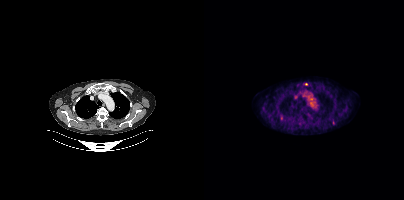
Two-panel axial: CT | PSMA PET, 18F-PSMA tracer. PET matrix 200×200, 4.1 mm in-plane voxel size.
Coordinates are pixels of the whole 404×200 image, on the PET (right) panel. PSMA-avid tumor lesion bounding boxes:
| # | x0 | y0 | x1 | y1 |
|---|---|---|---|---|
| 1 | 281 | 115 | 282 | 119 |
| 2 | 333 | 120 | 334 | 124 |
Small PSMA-avid focus (2 to 4 PET voxels across) near (center x, center y): (306, 84).